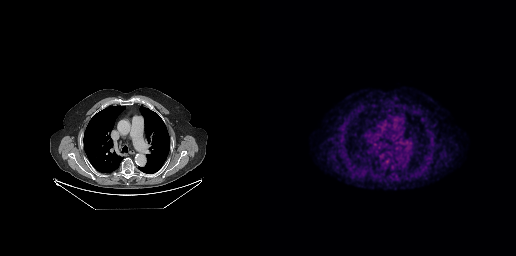
This slice has no annotated PSMA-avid lesion.
modality: PSMA PET/CT | tracer: [18F]PSMA-1007 | view: axial | PET matrix: 256×256